Paired axial CT (left) and PSMA PET (right), 18F tracer. Slice 136 of 411.
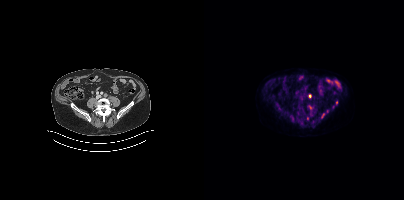
Coordinates are pixels of the whole 404×200 image, on the PET (right) panel. (showing 5 of 8 foci) PSMA-avid tumor lesion bounding boxes (x0,y0,x1,y1): [321,113,324,118] [290,115,293,119]. Small PSMA-avid foci (2 to 4 PET voxels across) near (center x, center y): (336, 102) (309, 96) (310, 107).